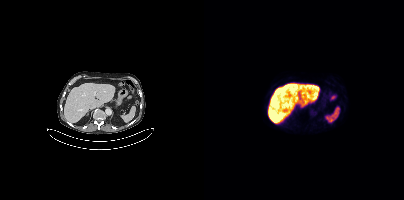
Findings: This slice has no annotated PSMA-avid lesion.
- Two-panel axial: CT | PSMA PET, 18F-PSMA tracer
- PET matrix 200×200, 4.1 mm in-plane voxel size